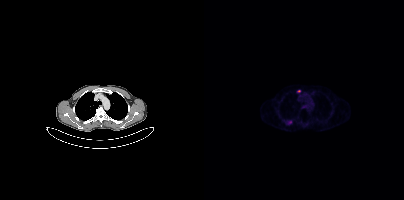
{"modality":"PSMA PET/CT","view":"axial","tracer":"68Ga","image_size":[404,200],"boxes_on":"pet_panel","coord_format":"x0,y0,x1,y1","partial":true,"lesion_bboxes":[],"small_foci_centers":[[289,122]]}